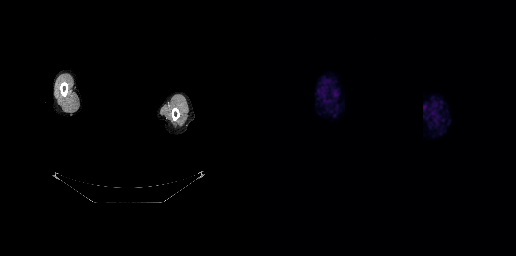
Findings: Negative for PSMA-avid disease on this slice.
- Two-panel axial: CT | PSMA PET, 18F tracer
- PET matrix 256×256, 2.7 mm in-plane voxel size
- de-identified by setting a box covering the face to black before release